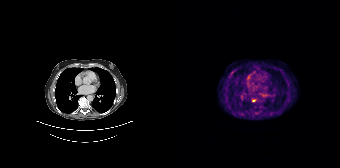
Coordinates are pixels of the whole 340×168 image, on the PET (right) panel. (showing 1 of 2 foci) Small PSMA-avid focus (2 to 4 PET voxels across) near (center x, center y): (253, 100).